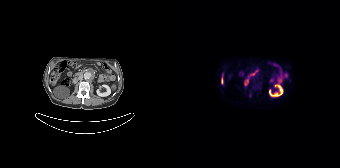
Coordinates are pixels of the whole 340×168 image, on the PET (right) panel. Small PSMA-avid focus (2 to 4 PET voxels across) near (center x, center y): (250, 94).